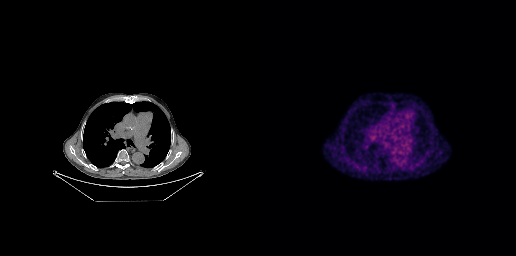
Negative for PSMA-avid disease on this slice.
modality: PSMA PET/CT | tracer: 68Ga-PSMA | view: axial | PET matrix: 256×256